Technique: Left: CT. Right: PSMA PET, same axial level, 18F-PSMA tracer.
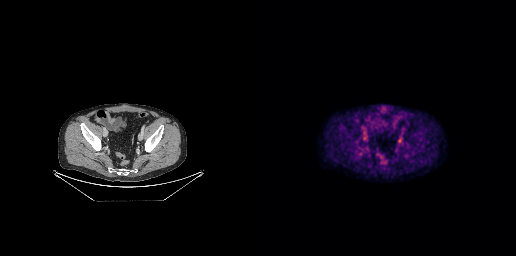
Findings: Coordinates are pixels of the whole 516×256 image, on the PET (right) panel. Small PSMA-avid foci (2 to 4 PET voxels across) near (center x, center y): (399, 140) | (364, 138).